Technique: Two-panel axial: CT | PSMA PET, 18F-PSMA tracer. acquired on Siemens Biograph mCT Flow 20. slice position z = -936 mm. PET matrix 200×200, 4.1 mm in-plane voxel size.
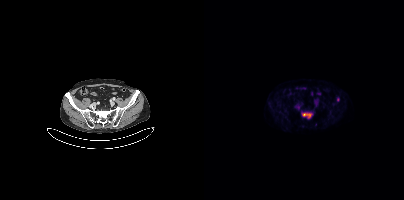
Findings: Coordinates are pixels of the whole 404×200 image, on the PET (right) panel. PSMA-avid tumor lesion bounding box (x1, y1, x2, y2): x1=302 y1=112 x2=312 y2=118. Small PSMA-avid focus (2 to 4 PET voxels across) near (center x, center y): (338, 99).